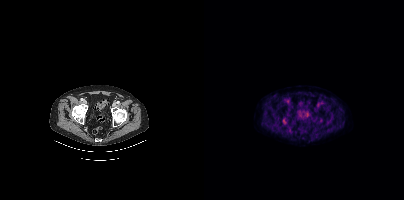
Technique: Paired axial CT (left) and PSMA PET (right), [18F]PSMA-1007 tracer. slice 68 of 403. PET matrix 200×200, 4.1 mm in-plane voxel size.
Findings: Negative for PSMA-avid disease on this slice.